Left: CT. Right: PSMA PET, same axial level, 18F tracer. Slice position z = -1329 mm. PET matrix 200×200, 4.1 mm in-plane voxel size.
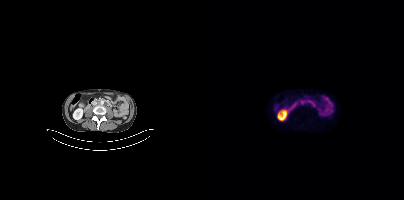
Coordinates are pixels of the whole 404×200 image, on the PET (right) panel. PSMA-avid tumor lesion bounding boxes:
| # | x0 | y0 | x1 | y1 |
|---|---|---|---|---|
| 1 | 300 | 100 | 305 | 104 |